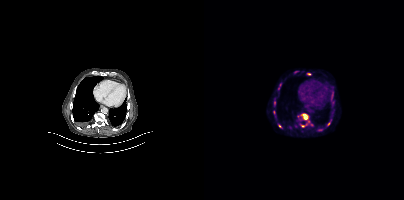
Two-panel axial: CT | PSMA PET, 18F-PSMA tracer.
Coordinates are pixels of the whole 404×200 image, on the PET (right) panel. PSMA-avid tumor lesion bounding boxes (partial; 4 more foci not listed):
| # | x0 | y0 | x1 | y1 |
|---|---|---|---|---|
| 1 | 300 | 113 | 309 | 122 |
| 2 | 300 | 124 | 313 | 127 |
| 3 | 327 | 119 | 331 | 126 |
Small PSMA-avid foci (2 to 4 PET voxels across) near (center x, center y): (308, 74); (279, 125); (274, 102); (280, 84); (296, 71); (299, 119).